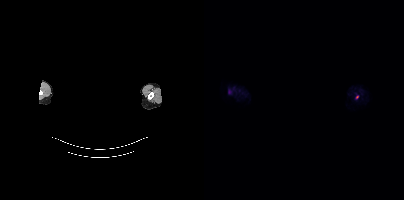
{"modality":"PSMA PET/CT","view":"axial","tracer":"18F","image_size":[404,200],"boxes_on":"pet_panel","coord_format":"x0,y0,x1,y1","lesion_bboxes":[],"small_foci_centers":[[357,97]],"deidentification":"privacy mask over head"}